Paired axial CT (left) and PSMA PET (right), 68Ga tracer. Acquired on Siemens Biograph mCT Flow 20. PET matrix 200×200, 4.1 mm in-plane voxel size.
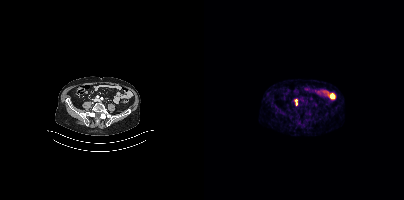
Coordinates are pixels of the whole 404×200 image, on the PET (right) panel. Small PSMA-avid foci (2 to 4 PET voxels across) near (center x, center y): (296, 103) (296, 99).